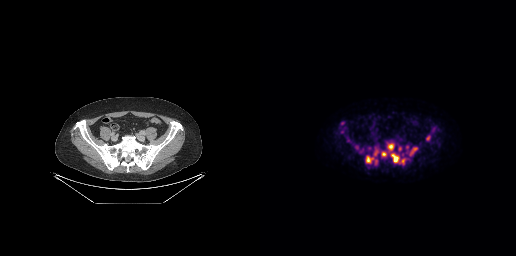
Coordinates are pixels of the whole 516×256 image, on the PET (right) panel. PSMA-avid tumor lesion bounding boxes (x1, y1, x2, y2): x1=390 y1=153 x2=405 y2=164 | x1=387 y1=143 x2=394 y2=151 | x1=366 y1=156 x2=373 y2=163 | x1=409 y1=147 x2=417 y2=155 | x1=381 y1=151 x2=386 y2=156 | x1=374 y1=150 x2=377 y2=155 | x1=426 y1=136 x2=429 y2=140. Small PSMA-avid foci (2 to 4 PET voxels across) near (center x, center y): (400, 148) | (376, 161) | (407, 147) | (356, 147). Left: CT. Right: PSMA PET, same axial level, 18F-PSMA tracer. Slice 100 of 299.